Two-panel axial: CT | PSMA PET, 18F tracer. Acquired on Siemens Biograph mCT Flow 20. PET matrix 200×200, 4.1 mm in-plane voxel size.
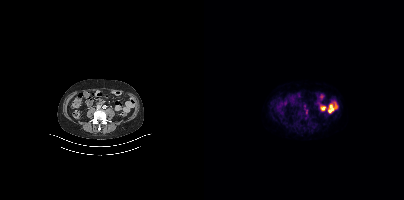
Only PSMA-avid lesion pieces thinner than 2 PET voxels on this slice (not listed).